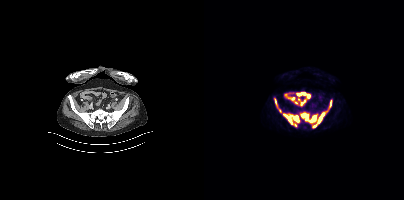
Coordinates are pixels of the whole 404×200 image, on the PET (right) panel. (showing 8 of 9 foci) PSMA-avid tumor lesion bounding boxes (x0,y0,x1,y1): [300,112,316,122]; [318,109,328,123]; [283,114,292,124]; [293,115,299,122]; [275,99,277,106]; [330,100,331,106]. Small PSMA-avid foci (2 to 4 PET voxels across) near (center x, center y): (280, 110); (314, 126).